Two-panel axial: CT | PSMA PET, 18F-PSMA tracer. Acquired on Siemens Biograph mCT Flow 20. Slice 394 of 435. A rectangular block over the head has been blanked out for de-identification.
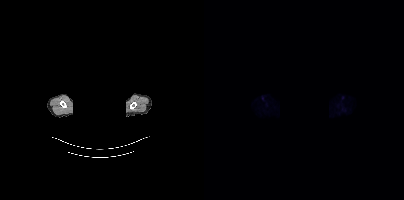
No PSMA-avid tumor lesions on this slice.